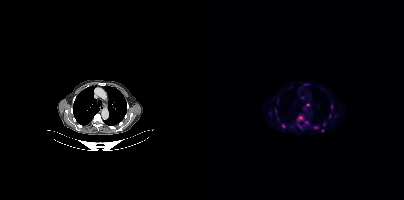
Technique: Two-panel axial: CT | PSMA PET, [18F]PSMA-1007 tracer. acquired on Siemens Biograph mCT Flow 20. PET matrix 200×200, 4.1 mm in-plane voxel size.
Findings: Coordinates are pixels of the whole 404×200 image, on the PET (right) panel. (showing 11 of 13 foci) PSMA-avid tumor lesion bounding boxes (x0,y0,x1,y1): [297,116,303,121] [275,108,277,113]. Small PSMA-avid foci (2 to 4 PET voxels across) near (center x, center y): (302, 97) (283, 125) (331, 106) (307, 104) (315, 127) (307, 122) (329, 116) (269, 113) (322, 130).